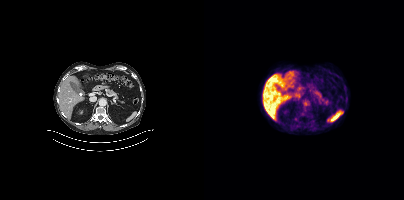
{"modality":"PSMA PET/CT","view":"axial","tracer":"18F","image_size":[404,200],"boxes_on":"pet_panel","coord_format":"x0,y0,x1,y1","psma_avid_lesions":false}